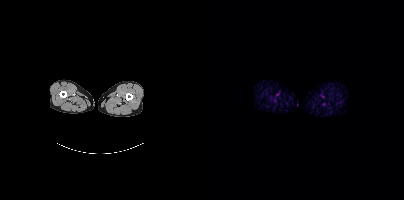
{"modality":"PSMA PET/CT","view":"axial","tracer":"18F-PSMA","image_size":[404,200],"boxes_on":"pet_panel","coord_format":"x0,y0,x1,y1","psma_avid_lesions":false}